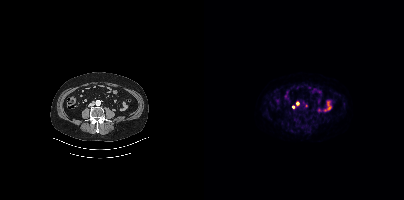
Technique: Paired axial CT (left) and PSMA PET (right), 18F-PSMA tracer. acquired on Siemens Biograph mCT Flow 20. PET matrix 200×200, 4.1 mm in-plane voxel size.
Findings: Coordinates are pixels of the whole 404×200 image, on the PET (right) panel. (showing 2 of 3 foci) Small PSMA-avid foci (2 to 4 PET voxels across) near (center x, center y): (297, 103) / (293, 106).